modality: PSMA PET/CT | tracer: 68Ga-PSMA | view: axial
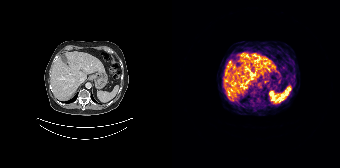
Negative for PSMA-avid disease on this slice.